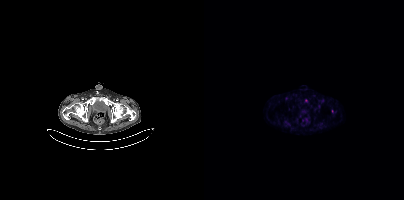
- Left: CT. Right: PSMA PET, same axial level, [18F]PSMA-1007 tracer
- acquired on Siemens Biograph mCT Flow 20
- slice position z = -978 mm
Findings: Only PSMA-avid lesion pieces thinner than 2 PET voxels on this slice (not listed).